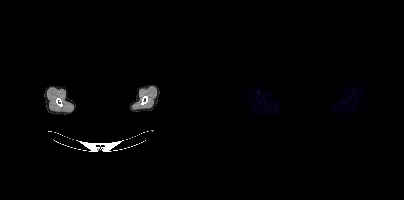
This slice has no annotated PSMA-avid lesion.
An anonymization step blacked out a rectangle over the head in this scan.